Left: CT. Right: PSMA PET, same axial level, 18F tracer. Slice position z = -212 mm.
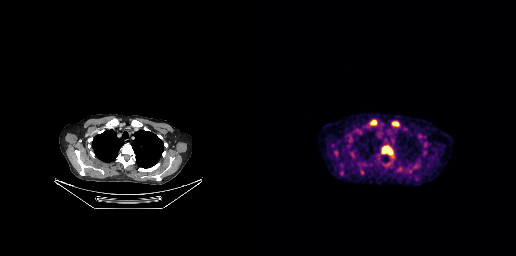
Coordinates are pixels of the whole 516×256 image, on the PET (right) panel. PSMA-avid tumor lesion bounding boxes:
| # | x0 | y0 | x1 | y1 |
|---|---|---|---|---|
| 1 | 382 | 146 | 392 | 154 |
| 2 | 371 | 120 | 376 | 124 |
| 3 | 392 | 122 | 398 | 125 |
Small PSMA-avid focus (2 to 4 PET voxels across) near (center x, center y): (336, 152).